Paired axial CT (left) and PSMA PET (right), 18F-PSMA tracer. Acquired on Siemens Biograph mCT Flow 20. Slice 95 of 444.
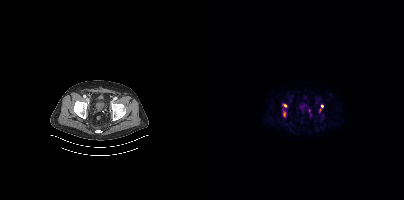
Coordinates are pixels of the whole 404×200 image, on the PET (right) panel. (showing 2 of 4 foci) Small PSMA-avid foci (2 to 4 PET voxels across) near (center x, center y): (285, 105); (322, 106).